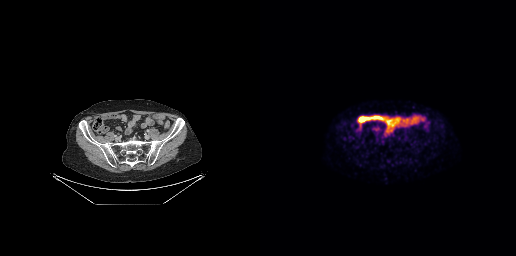
Findings: Negative for PSMA-avid disease on this slice.
Technique: Left: CT. Right: PSMA PET, same axial level, 18F tracer. acquired on GE Discovery 690.